modality: PSMA PET/CT | tracer: 18F-PSMA | view: axial | PET matrix: 200×200
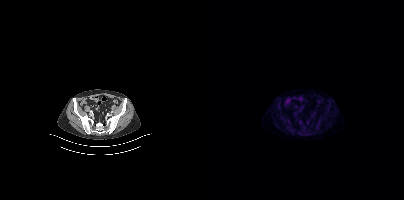
This slice has no annotated PSMA-avid lesion.